- Two-panel axial: CT | PSMA PET, [18F]PSMA-1007 tracer
- PET matrix 200×200, 4.1 mm in-plane voxel size
- a rectangular block over the head has been blanked out for de-identification
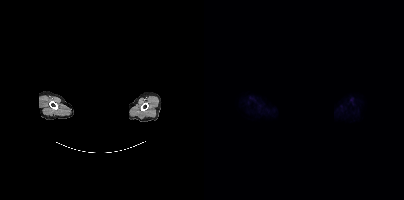
Findings: This slice has no annotated PSMA-avid lesion.